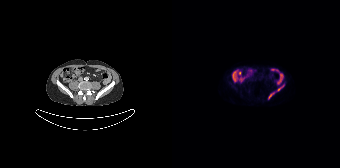
Coordinates are pixels of the whole 340×168 image, on the PET (right) panel. PSMA-avid tumor lesion bounding boxes (x1, y1, x2, y2): x1=268 y1=93 x2=273 y2=98; x1=277 y1=86 x2=282 y2=90. Small PSMA-avid focus (2 to 4 PET voxels across) near (center x, center y): (283, 84).